- Left: CT. Right: PSMA PET, same axial level, [18F]PSMA-1007 tracer
- acquired on GE Discovery 690
- PET matrix 256×256, 2.7 mm in-plane voxel size
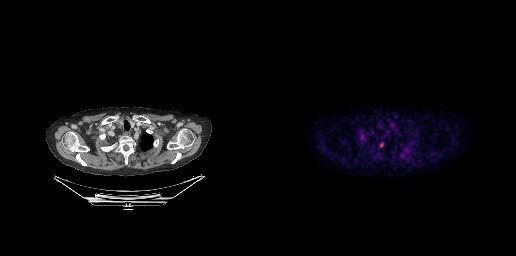
Findings: Coordinates are pixels of the whole 516×256 image, on the PET (right) panel. PSMA-avid tumor lesion bounding box (x0, y0)-(x1, y1): (380, 142)-(383, 147).